Technique: Two-panel axial: CT | PSMA PET, [68Ga]Ga-PSMA-11 tracer. slice position z = -1304 mm. PET matrix 168×168, 4.1 mm in-plane voxel size.
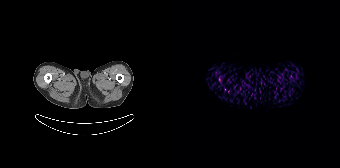
Findings: Coordinates are pixels of the whole 340×168 image, on the PET (right) panel. (showing 1 of 2 foci) Small PSMA-avid focus (2 to 4 PET voxels across) near (center x, center y): (219, 79).